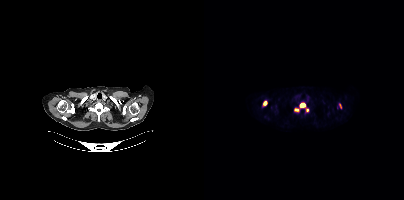
Left: CT. Right: PSMA PET, same axial level, 18F-PSMA tracer. Acquired on Siemens Biograph mCT Flow 20.
Coordinates are pixels of the whole 404×200 image, on the PET (right) panel. PSMA-avid tumor lesion bounding boxes:
| # | x0 | y0 | x1 | y1 |
|---|---|---|---|---|
| 1 | 294 | 102 | 308 | 111 |
| 2 | 263 | 100 | 267 | 106 |
| 3 | 339 | 104 | 341 | 108 |